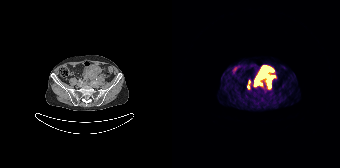
modality: PSMA PET/CT | tracer: [68Ga]Ga-PSMA-11 | view: axial | PET matrix: 168×168
Coordinates are pixels of the whole 340×168 image, on the PET (right) panel. (showing 5 of 6 foci) PSMA-avid tumor lesion bounding boxes (x1, y1, x2, y2): x1=254 y1=66 x2=270 y2=85 | x1=268 y1=76 x2=272 y2=87. Small PSMA-avid foci (2 to 4 PET voxels across) near (center x, center y): (248, 86) | (272, 70) | (249, 81).